modality: PSMA PET/CT | tracer: [68Ga]Ga-PSMA-11 | view: axial | PET matrix: 200×200
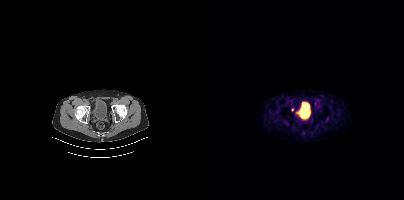
Coordinates are pixels of the whole 404×200 image, on the PET (right) panel. Small PSMA-avid focus (2 to 4 PET voxels across) near (center x, center y): (292, 109).